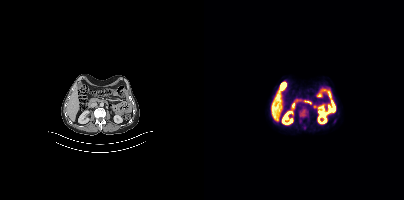
{"modality":"PSMA PET/CT","view":"axial","tracer":"18F-PSMA","image_size":[404,200],"boxes_on":"pet_panel","coord_format":"x0,y0,x1,y1","lesion_bboxes":[[300,110,305,116]]}